- Two-panel axial: CT | PSMA PET, 68Ga tracer
- acquired on Siemens Biograph 64-4R TruePoint
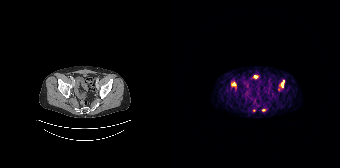
Findings: Coordinates are pixels of the whole 340×168 image, on the PET (right) panel. (showing 3 of 4 foci) PSMA-avid tumor lesion bounding boxes (x0, y0)-(x1, y1): (231, 81)-(236, 88) / (280, 80)-(284, 87). Small PSMA-avid focus (2 to 4 PET voxels across) near (center x, center y): (253, 110).